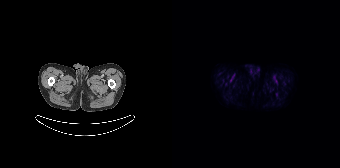
- Two-panel axial: CT | PSMA PET, 18F-PSMA tracer
Findings: No tumor lesions annotated on this slice.